modality: PSMA PET/CT | tracer: 18F | view: axial | PET matrix: 200×200 | de-identification: face masked with black rectangle
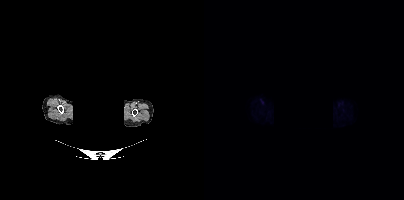
No tumor lesions annotated on this slice.